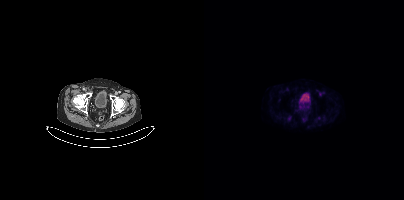
No tumor lesions annotated on this slice.